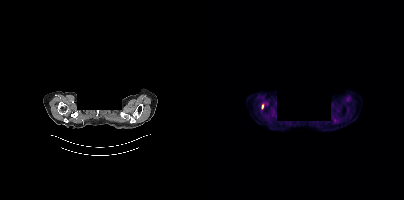
Coordinates are pixels of the whole 404×200 image, on the PET (right) panel. Small PSMA-avid focus (2 to 4 PET voxels across) near (center x, center y): (262, 106). A rectangular block over the head has been blanked out for de-identification. Two-panel axial: CT | PSMA PET, [18F]PSMA-1007 tracer. Slice position z = -1008 mm.